Two-panel axial: CT | PSMA PET, [18F]PSMA-1007 tracer. Slice 226 of 391.
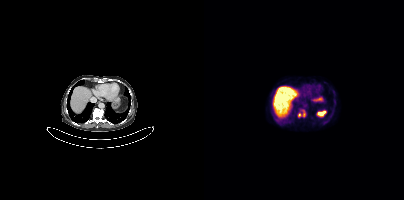
Coordinates are pixels of the whole 404×200 image, on the PET (right) panel. PSMA-avid tumor lesion bounding boxes:
| # | x0 | y0 | x1 | y1 |
|---|---|---|---|---|
| 1 | 298 | 110 | 305 | 117 |